- Paired axial CT (left) and PSMA PET (right), [18F]PSMA-1007 tracer
- PET matrix 200×200, 4.1 mm in-plane voxel size
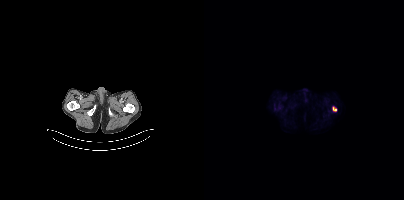
Findings: Coordinates are pixels of the whole 404×200 image, on the PET (right) panel. PSMA-avid tumor lesion bounding box (x1, y1, x2, y2): x1=333 y1=107 x2=336 y2=111.